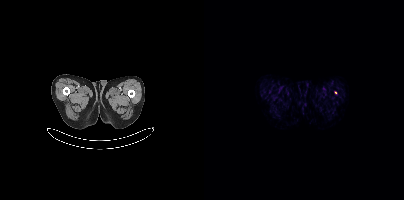
Technique: Two-panel axial: CT | PSMA PET, 18F tracer. acquired on Siemens Biograph mCT Flow 20.
Findings: Coordinates are pixels of the whole 404×200 image, on the PET (right) panel. Small PSMA-avid focus (2 to 4 PET voxels across) near (center x, center y): (335, 92).